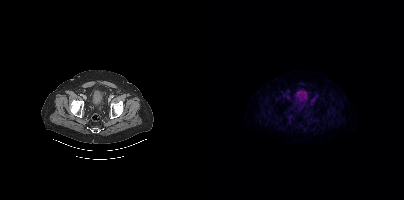
Technique: Two-panel axial: CT | PSMA PET, [18F]PSMA-1007 tracer. PET matrix 200×200, 4.1 mm in-plane voxel size.
Findings: No PSMA-avid tumor lesions on this slice.